modality: PSMA PET/CT | tracer: 18F | view: axial | PET matrix: 256×256
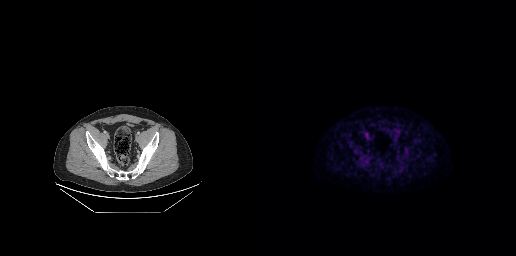
Coordinates are pixels of the whole 516×256 image, on the PET (right) panel. Small PSMA-avid foci (2 to 4 PET voxels across) near (center x, center y): (406, 150), (396, 130).